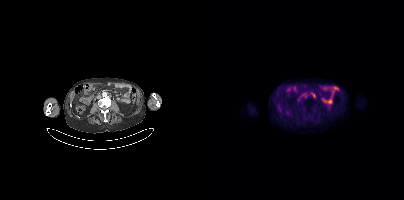
Paired axial CT (left) and PSMA PET (right), 18F-PSMA tracer. PET matrix 200×200, 4.1 mm in-plane voxel size. Coordinates are pixels of the whole 404×200 image, on the PET (right) panel. Small PSMA-avid foci (2 to 4 PET voxels across) near (center x, center y): (313, 95); (304, 97).